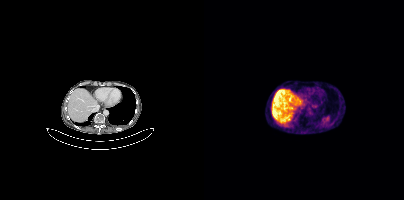
{"modality":"PSMA PET/CT","view":"axial","tracer":"68Ga-PSMA","image_size":[404,200],"boxes_on":"pet_panel","coord_format":"x0,y0,x1,y1","psma_avid_lesions":false}